- Two-panel axial: CT | PSMA PET, 18F tracer
- acquired on Siemens Biograph mCT Flow 20
- slice position z = -747 mm
- PET matrix 200×200, 4.1 mm in-plane voxel size
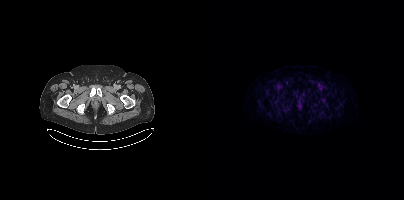
Findings: Only PSMA-avid lesion pieces thinner than 2 PET voxels on this slice (not listed).